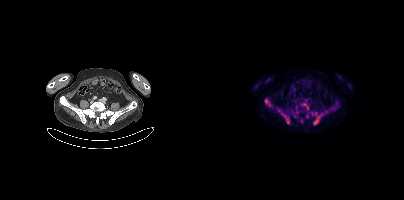
Left: CT. Right: PSMA PET, same axial level, 18F tracer. Coordinates are pixels of the whole 404×200 image, on the PET (right) panel. (showing 5 of 9 foci) PSMA-avid tumor lesion bounding boxes (x0, y0)-(x1, y1): (313, 112)-(323, 124) | (281, 113)-(290, 123) | (265, 100)-(271, 106) | (302, 104)-(308, 109). Small PSMA-avid focus (2 to 4 PET voxels across) near (center x, center y): (306, 116).